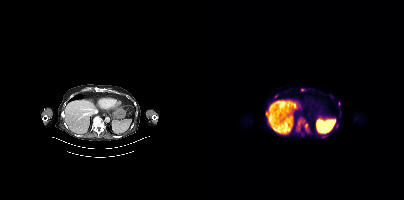
{"modality":"PSMA PET/CT","view":"axial","tracer":"18F-PSMA","image_size":[404,200],"boxes_on":"pet_panel","coord_format":"x0,y0,x1,y1","partial":true,"lesion_bboxes":[[295,117,310,135],[321,135,327,138],[274,94,278,98],[301,88,305,91],[336,123,338,127]],"small_foci_centers":[[332,96],[267,116]]}